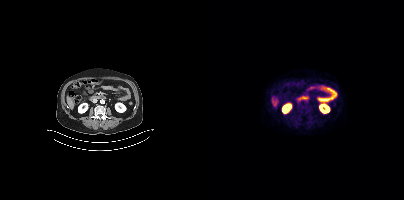
Only PSMA-avid lesion pieces thinner than 2 PET voxels on this slice (not listed).